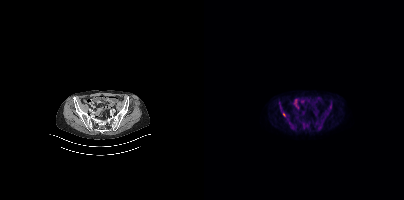
{"modality":"PSMA PET/CT","view":"axial","tracer":"18F-PSMA","image_size":[404,200],"boxes_on":"pet_panel","coord_format":"x0,y0,x1,y1","lesion_bboxes":[],"small_foci_centers":[[283,114]]}